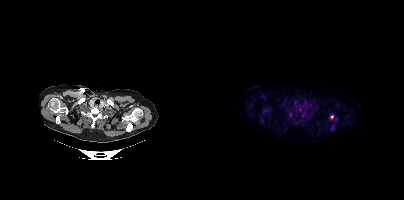
{"modality":"PSMA PET/CT","view":"axial","tracer":"18F","image_size":[404,200],"boxes_on":"pet_panel","coord_format":"x0,y0,x1,y1","partial":true,"lesion_bboxes":[],"small_foci_centers":[[331,116],[299,109]]}